Paired axial CT (left) and PSMA PET (right), 18F tracer. Slice 165 of 435. PET matrix 200×200, 4.1 mm in-plane voxel size.
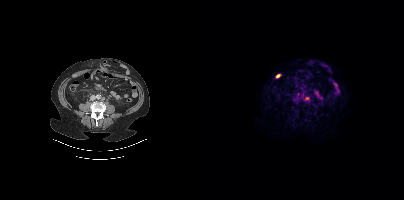
Coordinates are pixels of the whole 404×200 image, on the PET (right) panel. Small PSMA-avid foci (2 to 4 PET voxels across) near (center x, center y): (303, 93); (298, 94).